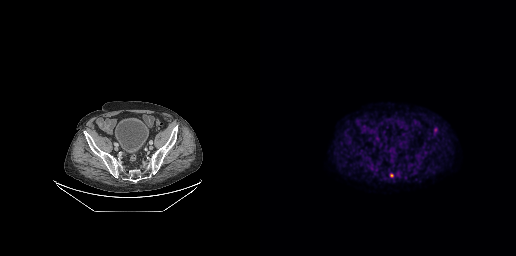
Coordinates are pixels of the whole 516×256 image, on the PET (right) panel. Small PSMA-avid focus (2 to 4 PET voxels across) near (center x, center y): (391, 175).